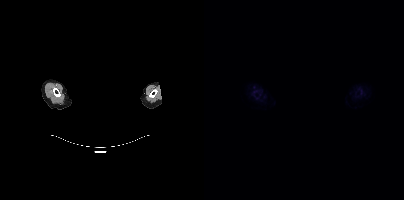
Left: CT. Right: PSMA PET, same axial level, 18F tracer. Slice 382 of 401. Head region blanked for anonymization (face removed). No PSMA-avid tumor lesions on this slice.